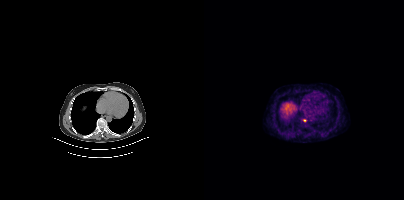
Technique: Paired axial CT (left) and PSMA PET (right), 68Ga tracer. slice 249 of 409.
Findings: Coordinates are pixels of the whole 404×200 image, on the PET (right) panel. Small PSMA-avid focus (2 to 4 PET voxels across) near (center x, center y): (304, 120).